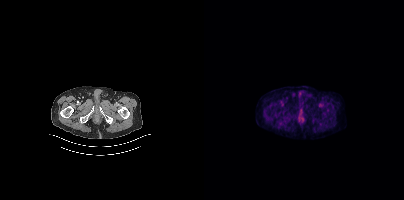
Technique: Two-panel axial: CT | PSMA PET, [18F]PSMA-1007 tracer. acquired on Siemens Biograph mCT Flow 20. PET matrix 200×200, 4.1 mm in-plane voxel size.
Findings: This slice has no annotated PSMA-avid lesion.